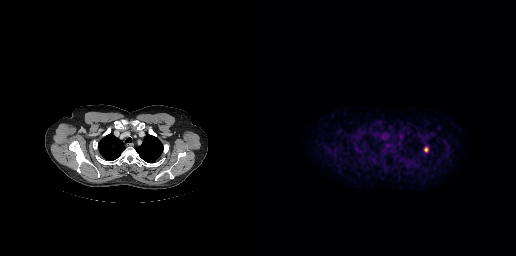
- Left: CT. Right: PSMA PET, same axial level, [18F]PSMA-1007 tracer
- PET matrix 256×256, 2.7 mm in-plane voxel size
Findings: Coordinates are pixels of the whole 516×256 image, on the PET (right) panel. Small PSMA-avid focus (2 to 4 PET voxels across) near (center x, center y): (426, 148).